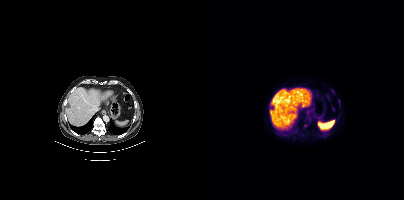
{"modality":"PSMA PET/CT","view":"axial","tracer":"18F-PSMA","image_size":[404,200],"boxes_on":"pet_panel","coord_format":"x0,y0,x1,y1","partial":true,"lesion_bboxes":[]}